Technique: Paired axial CT (left) and PSMA PET (right), [68Ga]Ga-PSMA-11 tracer. slice position z = -1136 mm.
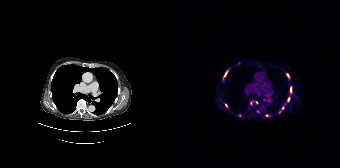
Findings: Coordinates are pixels of the whole 340×168 image, on the PET (right) panel. (showing 9 of 12 foci) PSMA-avid tumor lesion bounding boxes (x1, y1, x2, y2): x1=287 y1=98 x2=289 y2=102 / x1=224 y1=71 x2=227 y2=76 / x1=290 y1=87 x2=291 y2=92 / x1=287 y1=73 x2=289 y2=77. Small PSMA-avid foci (2 to 4 PET voxels across) near (center x, center y): (240, 115) / (283, 108) / (256, 102) / (226, 105) / (266, 115).